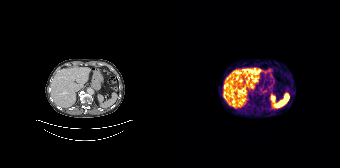
modality: PSMA PET/CT | tracer: 68Ga-PSMA | view: axial | PET matrix: 168×168
No PSMA-avid tumor lesions on this slice.